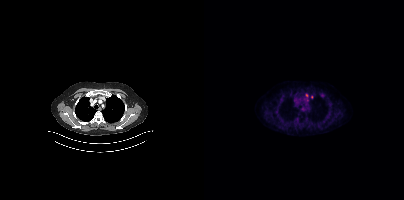
{"image_size":[404,200],"boxes_on":"pet_panel","coord_format":"x0,y0,x1,y1","partial":true,"lesion_bboxes":[],"small_foci_centers":[[306,95]],"modality":"PSMA PET/CT","view":"axial","tracer":"18F"}